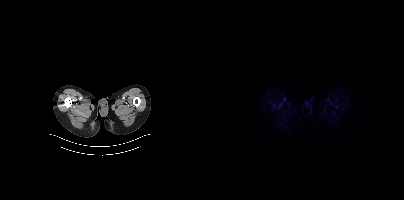
Findings: This slice has no annotated PSMA-avid lesion.
Technique: Two-panel axial: CT | PSMA PET, 18F tracer.